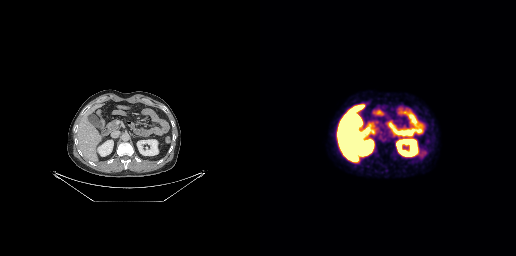
Paired axial CT (left) and PSMA PET (right), 18F tracer. Acquired on GE Discovery 690.
Coordinates are pixels of the whole 516×256 image, on the PET (right) panel. PSMA-avid tumor lesion bounding boxes:
| # | x0 | y0 | x1 | y1 |
|---|---|---|---|---|
| 1 | 379 | 135 | 383 | 139 |
Small PSMA-avid focus (2 to 4 PET voxels across) near (center x, center y): (390, 136).